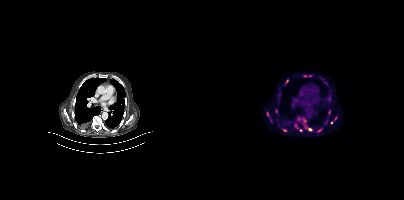
Findings: Coordinates are pixels of the whole 404×200 image, on the PET (right) panel. (showing 11 of 13 foci) PSMA-avid tumor lesion bounding boxes (x0, y0)-(x1, y1): (297, 118)-(312, 131); (266, 111)-(272, 122); (295, 124)-(302, 131); (330, 116)-(337, 124); (285, 79)-(288, 83); (328, 110)-(330, 114). Small PSMA-avid foci (2 to 4 PET voxels across) near (center x, center y): (284, 130); (319, 130); (305, 75); (310, 75); (326, 121).
Technique: Two-panel axial: CT | PSMA PET, 18F-PSMA tracer. acquired on Siemens Biograph mCT Flow 20. slice position z = -1075 mm.